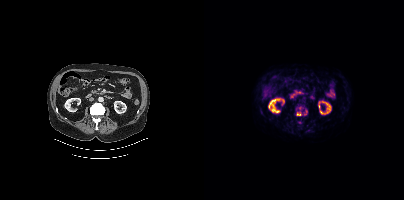
Coordinates are pixels of the whole 404×200 image, on the PET (right) panel. (showing 3 of 4 foci) PSMA-avid tumor lesion bounding box (x0, y0)-(x1, y1): (296, 112)-(301, 115). Small PSMA-avid foci (2 to 4 PET voxels across) near (center x, center y): (306, 111) | (299, 107).